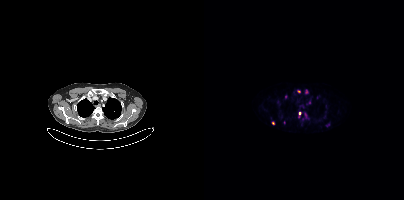
modality: PSMA PET/CT | tracer: 68Ga-PSMA | view: axial | PET matrix: 200×200
Coordinates are pixels of the whole 404×200 image, on the PET (right) panel. (showing 6 of 7 foci) PSMA-avid tumor lesion bounding box (x1, y1, x2, y2): x1=298 y1=112 x2=300 y2=117. Small PSMA-avid foci (2 to 4 PET voxels across) near (center x, center y): (307, 91) | (286, 96) | (305, 115) | (298, 91) | (272, 122).